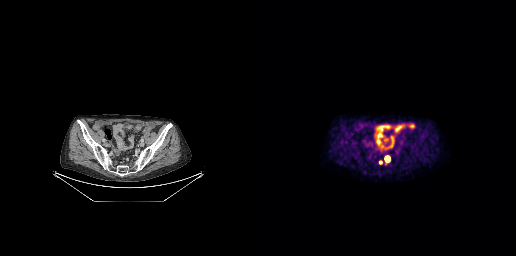
{"image_size":[516,256],"boxes_on":"pet_panel","coord_format":"x0,y0,x1,y1","lesion_bboxes":[[385,156,390,162]],"small_foci_centers":[[380,162]],"modality":"PSMA PET/CT","view":"axial","tracer":"[18F]PSMA-1007"}